modality: PSMA PET/CT | tracer: 68Ga | view: axial | PET matrix: 256×256
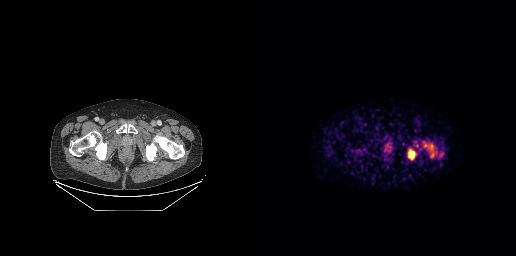
Coordinates are pixels of the whole 516×256 image, on the PET (right) panel. PSMA-avid tumor lesion bounding box (x1, y1, x2, y2): x1=408 y1=150 x2=414 y2=159. Small PSMA-avid foci (2 to 4 PET voxels across) near (center x, center y): (431, 146); (432, 155).